The face region was removed for patient privacy by blanking a rectangle over the head. Paired axial CT (left) and PSMA PET (right), [18F]PSMA-1007 tracer. Slice 415 of 452.
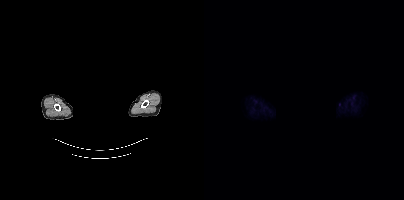
No tumor lesions annotated on this slice.